Technique: Left: CT. Right: PSMA PET, same axial level, 18F-PSMA tracer. acquired on GE Discovery 690. slice 83 of 263. PET matrix 256×256, 2.7 mm in-plane voxel size.
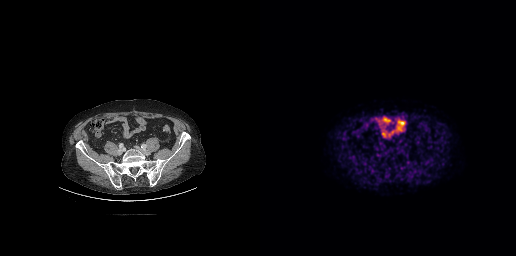
Findings: No tumor lesions annotated on this slice.